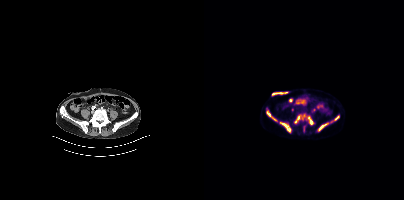
Coordinates are pixels of the whole 404×200 image, on the PET (right) panel. PSMA-avid tumor lesion bounding boxes (x0, y0)-(x1, y1): (280, 122)-(291, 132); (266, 110)-(277, 121); (294, 114)-(305, 123); (318, 123)-(328, 131); (308, 116)-(313, 124); (334, 116)-(339, 120). Small PSMA-avid focus (2 to 4 PET voxels across) near (center x, center y): (331, 121).